- Two-panel axial: CT | PSMA PET, [68Ga]Ga-PSMA-11 tracer
- acquired on Siemens Biograph 64-4R TruePoint
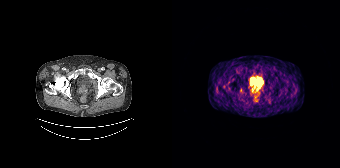
Findings: Coordinates are pixels of the whole 340×168 image, on the PET (right) panel. Small PSMA-avid focus (2 to 4 PET voxels across) near (center x, center y): (258, 92).